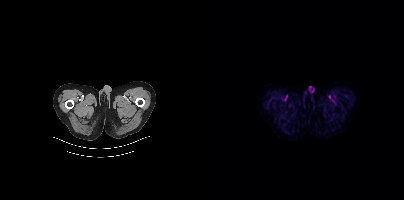
Negative for PSMA-avid disease on this slice.